- Left: CT. Right: PSMA PET, same axial level, [68Ga]Ga-PSMA-11 tracer
- slice position z = 898 mm
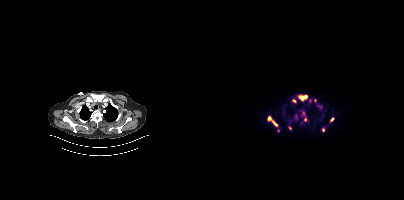
Findings: Coordinates are pixels of the whole 404×200 image, on the PET (right) panel. (showing 13 of 15 foci) PSMA-avid tumor lesion bounding boxes (x0, y0)-(x1, y1): (298, 95)-(307, 100); (317, 104)-(322, 108); (292, 115)-(298, 121); (268, 116)-(273, 121); (292, 99)-(296, 102); (273, 122)-(277, 125). Small PSMA-avid foci (2 to 4 PET voxels across) near (center x, center y): (305, 119); (331, 119); (289, 127); (323, 129); (315, 100); (310, 101); (277, 130).